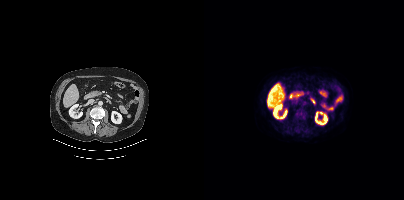
Paired axial CT (left) and PSMA PET (right), [18F]PSMA-1007 tracer. Slice position z = -608 mm. No tumor lesions annotated on this slice.